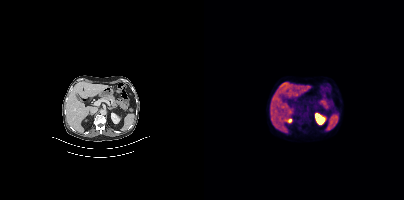
{"image_size":[404,200],"boxes_on":"pet_panel","coord_format":"x0,y0,x1,y1","psma_avid_lesions":false,"modality":"PSMA PET/CT","view":"axial","tracer":"18F-PSMA"}